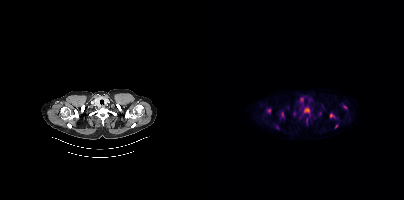
Coordinates are pixels of the whole 404×200 image, on the PET (right) panel. PSMA-avid tumor lesion bounding boxes (x1, y1, x2, y2): x1=304 y1=107 x2=309 y2=112 | x1=281 y1=112 x2=284 y2=117 | x1=305 y1=118 x2=308 y2=125 | x1=330 y1=112 x2=334 y2=117. Small PSMA-avid foci (2 to 4 PET voxels across) near (center x, center y): (268, 110) | (277, 127) | (336, 126) | (345, 107) | (319, 113) | (301, 99) | (295, 113).